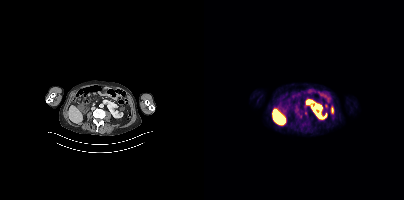
- Paired axial CT (left) and PSMA PET (right), 18F-PSMA tracer
- acquired on Siemens Biograph mCT Flow 20
- PET matrix 200×200, 4.1 mm in-plane voxel size
Findings: Coordinates are pixels of the whole 404×200 image, on the PET (right) panel. PSMA-avid tumor lesion bounding box (x0, y0)-(x1, y1): (331, 106)-(333, 113).